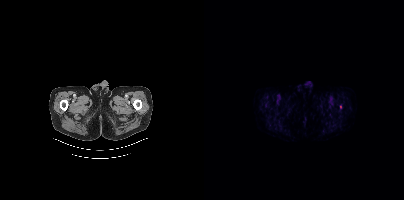
Two-panel axial: CT | PSMA PET, 18F tracer. Acquired on Siemens Biograph mCT Flow 20. Slice 34 of 454. Coordinates are pixels of the whole 404×200 image, on the PET (right) panel. Small PSMA-avid focus (2 to 4 PET voxels across) near (center x, center y): (340, 106).